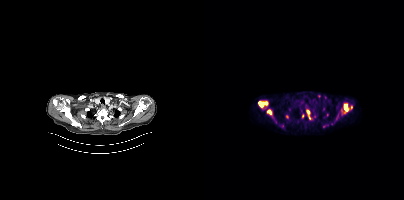
- Paired axial CT (left) and PSMA PET (right), 18F-PSMA tracer
- acquired on Siemens Biograph mCT Flow 20
- slice position z = -930 mm
Findings: Coordinates are pixels of the whole 404×200 image, on the PET (right) panel. (showing 9 of 11 foci) PSMA-avid tumor lesion bounding boxes (x0,y0,x1,y1): [341,104,349,114]; [258,101,268,107]; [267,109,272,115]; [307,110,309,114]. Small PSMA-avid foci (2 to 4 PET voxels across) near (center x, center y): (287, 116); (351, 107); (302, 115); (309, 117); (323, 126).